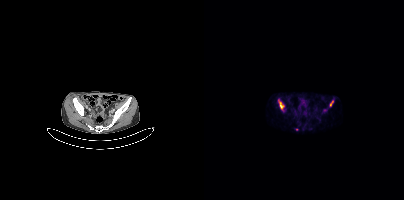
Findings: Coordinates are pixels of the whole 404×200 image, on the PET (right) panel. (showing 3 of 5 foci) PSMA-avid tumor lesion bounding boxes (x0,y0,x1,y1): [279,101,284,109] [330,100,333,106]. Small PSMA-avid focus (2 to 4 PET voxels across) near (center x, center y): (297, 129).
- Two-panel axial: CT | PSMA PET, 68Ga-PSMA tracer
- acquired on Siemens Biograph mCT Flow 20
- slice position z = -1055 mm